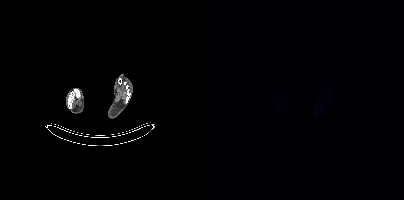
Negative for PSMA-avid disease on this slice. Paired axial CT (left) and PSMA PET (right), 18F-PSMA tracer. PET matrix 200×200, 4.1 mm in-plane voxel size.